Left: CT. Right: PSMA PET, same axial level, 18F tracer. Slice position z = -1242 mm. PET matrix 200×200, 4.1 mm in-plane voxel size.
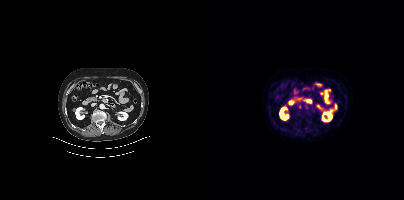
No tumor lesions annotated on this slice.